- Left: CT. Right: PSMA PET, same axial level, 18F-PSMA tracer
- PET matrix 200×200, 4.1 mm in-plane voxel size
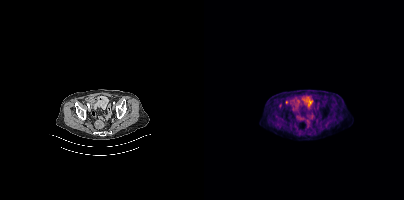
Findings: No tumor lesions annotated on this slice.